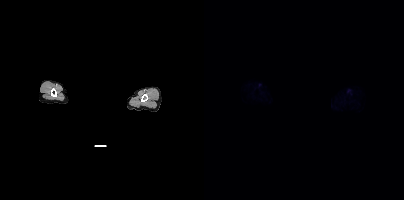
- any black rectangle over the head is a privacy mask, not anatomy
- Paired axial CT (left) and PSMA PET (right), [18F]PSMA-1007 tracer
- PET matrix 200×200, 4.1 mm in-plane voxel size
Findings: No PSMA-avid tumor lesions on this slice.